modality: PSMA PET/CT | tracer: 18F-PSMA | view: axial
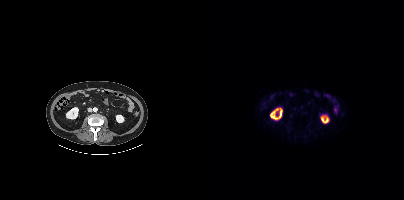
No tumor lesions annotated on this slice.